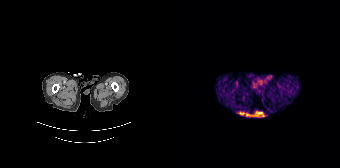
Two-panel axial: CT | PSMA PET, 68Ga tracer. This slice has no annotated PSMA-avid lesion.